modality: PSMA PET/CT | tracer: 18F | view: axial | PET matrix: 200×200
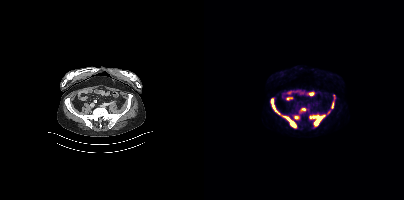
Coordinates are pixels of the whole 404×200 image, on the PET (right) panel. (showing 8 of 9 foci) PSMA-avid tumor lesion bounding boxes (x0,y0,x1,y1): [313,114,325,125]; [283,116,296,127]; [271,99,280,115]; [301,108,305,110]; [332,102,333,107]. Small PSMA-avid foci (2 to 4 PET voxels across) near (center x, center y): (295, 117); (310, 117); (328, 112).